Technique: Paired axial CT (left) and PSMA PET (right), [18F]PSMA-1007 tracer. PET matrix 200×200, 4.1 mm in-plane voxel size.
Note: Any black rectangle over the head is a privacy mask, not anatomy.
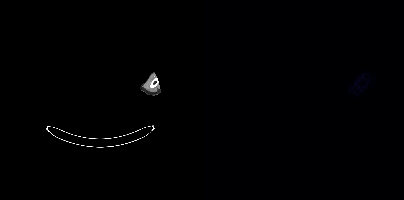
Findings: No PSMA-avid tumor lesions on this slice.